modality: PSMA PET/CT | tracer: 18F | view: axial | PET matrix: 200×200
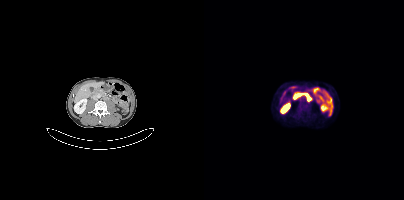
Coordinates are pixels of the whole 404×200 image, on the PET (right) panel. Small PSMA-avid focus (2 to 4 PET voxels across) near (center x, center y): (300, 107).